modality: PSMA PET/CT | tracer: 18F | view: axial
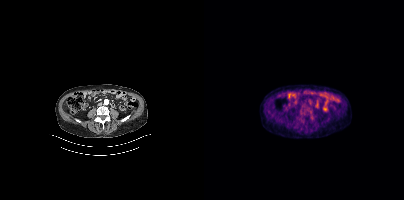
No tumor lesions annotated on this slice.